Two-panel axial: CT | PSMA PET, 18F tracer.
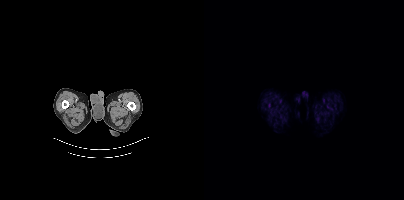
Negative for PSMA-avid disease on this slice.